modality: PSMA PET/CT | tracer: [68Ga]Ga-PSMA-11 | view: axial | PET matrix: 256×256 | redaction: head region blacked out before release
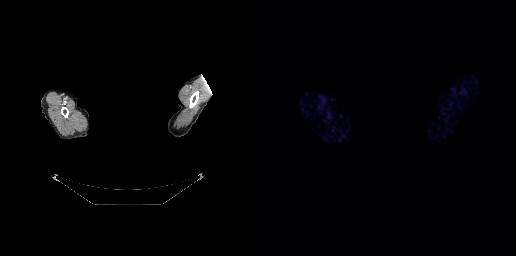
Negative for PSMA-avid disease on this slice.